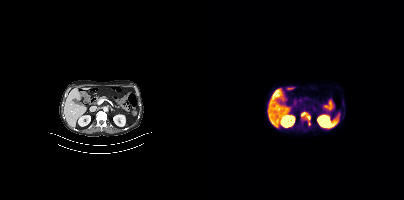
Findings: Coordinates are pixels of the whole 404×200 image, on the PET (right) panel. PSMA-avid tumor lesion bounding boxes (x1, y1, x2, y2): x1=301 y1=112 x2=310 y2=120 / x1=343 y1=112 x2=344 y2=116. Small PSMA-avid focus (2 to 4 PET voxels across) near (center x, center y): (309, 123).
Technique: Two-panel axial: CT | PSMA PET, 18F-PSMA tracer. slice position z = -1271 mm. PET matrix 200×200, 4.1 mm in-plane voxel size.